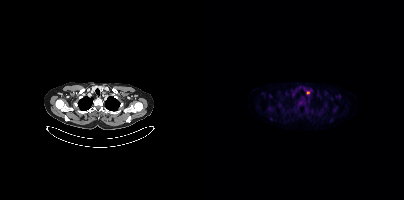
{"modality":"PSMA PET/CT","view":"axial","tracer":"18F","image_size":[404,200],"boxes_on":"pet_panel","coord_format":"x0,y0,x1,y1","lesion_bboxes":[],"small_foci_centers":[[307,92]]}